- an anonymization step blacked out a rectangle over the head in this scan
- Left: CT. Right: PSMA PET, same axial level, 18F-PSMA tracer
- slice 394 of 429
- PET matrix 200×200, 4.1 mm in-plane voxel size
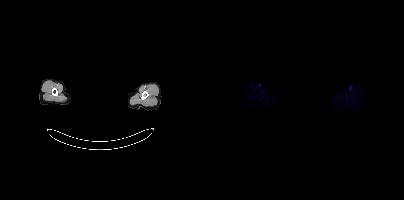
Findings: No tumor lesions annotated on this slice.